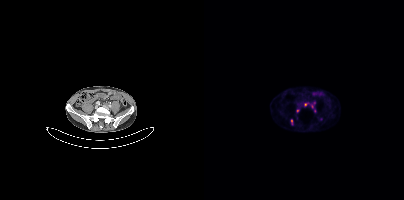
Technique: Paired axial CT (left) and PSMA PET (right), 68Ga-PSMA tracer. acquired on Siemens Biograph mCT Flow 20. PET matrix 200×200, 4.1 mm in-plane voxel size.
Findings: Coordinates are pixels of the whole 404×200 image, on the PET (right) panel. (showing 3 of 5 foci) PSMA-avid tumor lesion bounding box (x0,y0,x1,y1): [291,119,292,123]. Small PSMA-avid foci (2 to 4 PET voxels across) near (center x, center y): (305, 104), (298, 110).